Technique: Two-panel axial: CT | PSMA PET, 18F tracer. acquired on Siemens Biograph mCT Flow 20. slice 309 of 389.
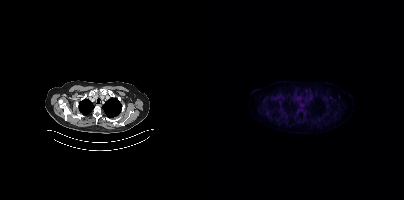
Findings: No tumor lesions annotated on this slice.